Paired axial CT (left) and PSMA PET (right), [18F]PSMA-1007 tracer. Acquired on Siemens Biograph mCT Flow 20.
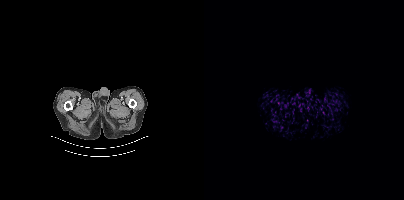
Negative for PSMA-avid disease on this slice.